Left: CT. Right: PSMA PET, same axial level, 18F-PSMA tracer. Acquired on Siemens Biograph mCT Flow 20. PET matrix 200×200, 4.1 mm in-plane voxel size.
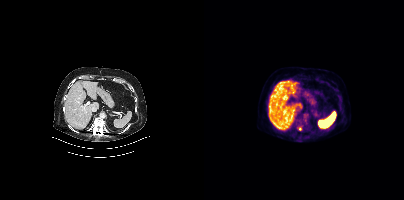
Only PSMA-avid lesion pieces thinner than 2 PET voxels on this slice (not listed).